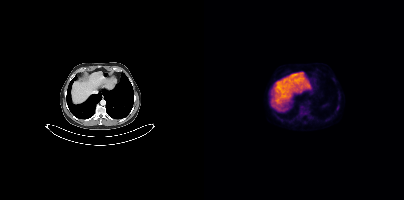
modality: PSMA PET/CT | tracer: 18F-PSMA | view: axial
No tumor lesions annotated on this slice.